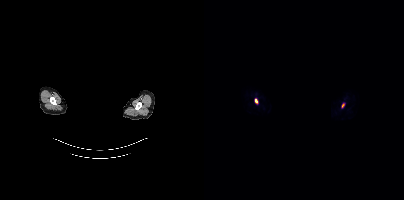
Technique: Left: CT. Right: PSMA PET, same axial level, [18F]PSMA-1007 tracer. acquired on Siemens Biograph mCT Flow 20. slice 340 of 367.
Note: Privacy masking over the head, with the pixels inside a rectangle set to black.
Findings: Coordinates are pixels of the whole 404×200 image, on the PET (right) panel. PSMA-avid tumor lesion bounding box (x0, y0)-(x1, y1): (255, 99)-(257, 103). Small PSMA-avid focus (2 to 4 PET voxels across) near (center x, center y): (343, 105).